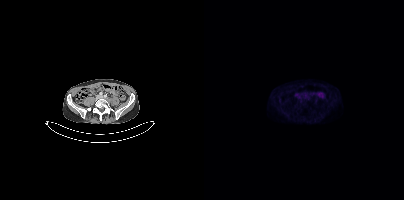
Findings: No tumor lesions annotated on this slice.
Technique: Paired axial CT (left) and PSMA PET (right), 18F-PSMA tracer.